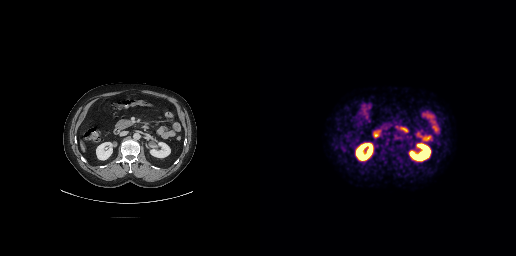
{"modality":"PSMA PET/CT","view":"axial","tracer":"[18F]PSMA-1007","image_size":[516,256],"boxes_on":"pet_panel","coord_format":"x0,y0,x1,y1","psma_avid_lesions":false}